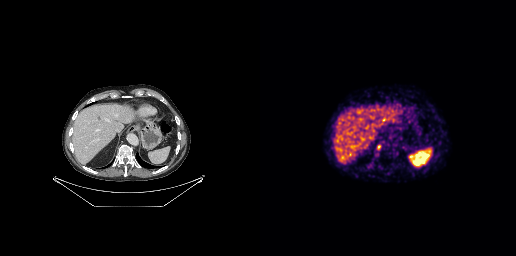
{"modality":"PSMA PET/CT","view":"axial","tracer":"[68Ga]Ga-PSMA-11","image_size":[516,256],"boxes_on":"pet_panel","coord_format":"x0,y0,x1,y1","lesion_bboxes":[[377,145,381,149]]}